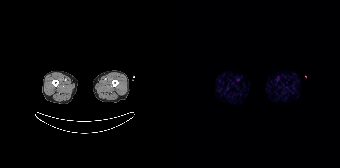
No tumor lesions annotated on this slice.